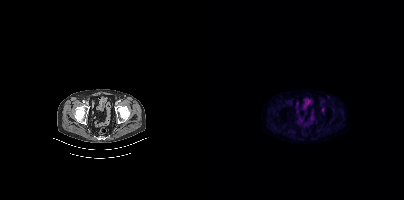
{"modality":"PSMA PET/CT","view":"axial","tracer":"[18F]PSMA-1007","image_size":[404,200],"boxes_on":"pet_panel","coord_format":"x0,y0,x1,y1","lesion_bboxes":[],"small_foci_centers":[[323,109]]}